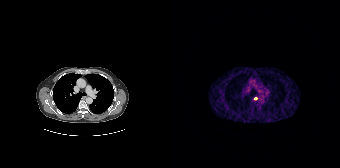
Technique: Two-panel axial: CT | PSMA PET, 68Ga-PSMA tracer.
Findings: Coordinates are pixels of the whole 340×168 image, on the PET (right) panel. Small PSMA-avid focus (2 to 4 PET voxels across) near (center x, center y): (255, 98).